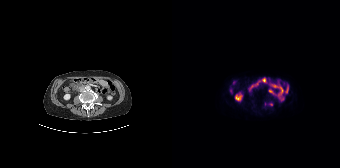
Coordinates are pixels of the whole 340×168 image, on the PET (right) panel. Small PSMA-avid focus (2 to 4 PET voxels across) near (center x, center y): (271, 104).